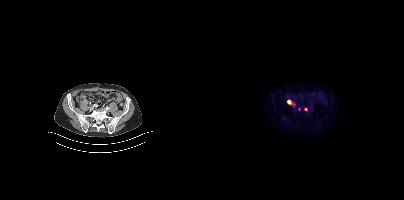
{"modality":"PSMA PET/CT","view":"axial","tracer":"18F","image_size":[404,200],"boxes_on":"pet_panel","coord_format":"x0,y0,x1,y1","partial":true,"lesion_bboxes":[[287,100,294,105]],"small_foci_centers":[[305,109]]}